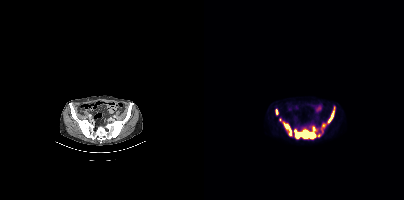
Coordinates are pixels of the whole 404×200 image, on the PET (right) panel. (showing 7 of 8 foci) PSMA-avid tumor lesion bounding boxes (x0,y0,x1,y1): [294,126,315,138], [282,121,292,136], [327,111,333,123], [317,130,323,136], [322,123,325,128], [276,109,277,114]. Small PSMA-avid focus (2 to 4 PET voxels across) near (center x, center y): (280, 119).